A rectangle over the head was blacked out to remove identifiable facial features. Paired axial CT (left) and PSMA PET (right), [18F]PSMA-1007 tracer. Slice position z = -354 mm. PET matrix 200×200, 4.1 mm in-plane voxel size.
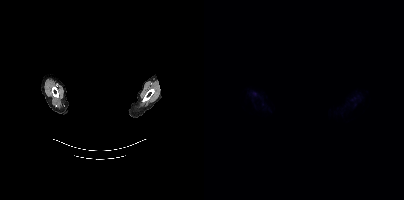
No PSMA-avid tumor lesions on this slice.